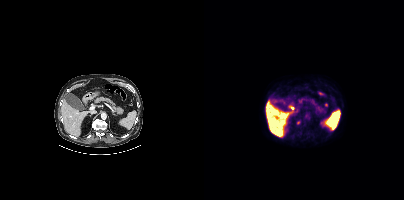
Coordinates are pixels of the whole 404×200 image, on the PET (right) panel. Small PSMA-avid focus (2 to 4 PET voxels across) near (center x, center y): (298, 122). Left: CT. Right: PSMA PET, same axial level, [18F]PSMA-1007 tracer.